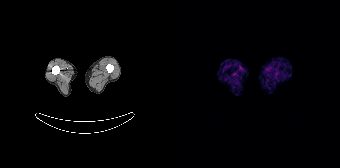
{"modality":"PSMA PET/CT","view":"axial","tracer":"[68Ga]Ga-PSMA-11","image_size":[340,168],"boxes_on":"pet_panel","coord_format":"x0,y0,x1,y1","psma_avid_lesions":false}